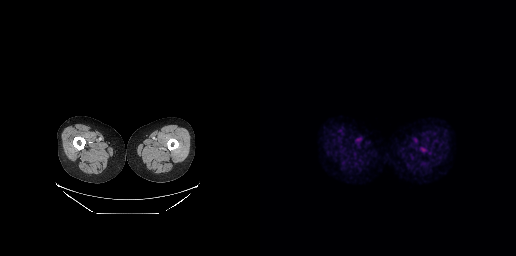
Two-panel axial: CT | PSMA PET, 18F tracer. Acquired on GE Discovery 690. Slice position z = -859 mm. No PSMA-avid tumor lesions on this slice.